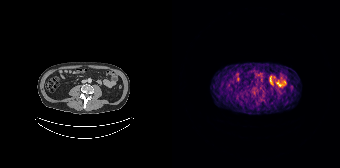
No PSMA-avid tumor lesions on this slice.